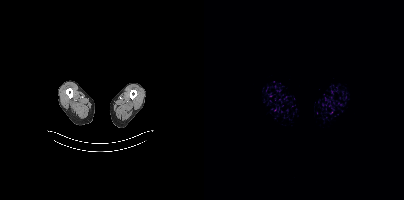
modality: PSMA PET/CT | tracer: [18F]PSMA-1007 | view: axial
Negative for PSMA-avid disease on this slice.